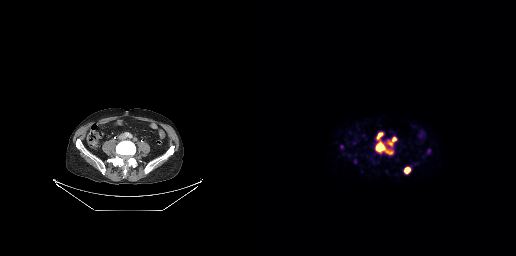
- Two-panel axial: CT | PSMA PET, 68Ga tracer
- slice 102 of 263
- PET matrix 256×256, 2.7 mm in-plane voxel size
Findings: Coordinates are pixels of the whole 516×256 image, on the PET (right) panel. PSMA-avid tumor lesion bounding boxes (x0,y0,x1,y1): [376,143,392,153], [389,137,396,145], [404,167,410,173], [378,133,381,137].